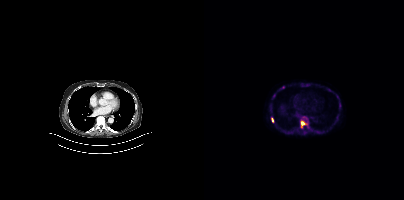
{"modality":"PSMA PET/CT","view":"axial","tracer":"18F","image_size":[404,200],"boxes_on":"pet_panel","coord_format":"x0,y0,x1,y1","lesion_bboxes":[[301,120,308,127],[272,118,273,122]],"small_foci_centers":[[283,87],[304,117]]}